- Left: CT. Right: PSMA PET, same axial level, [18F]PSMA-1007 tracer
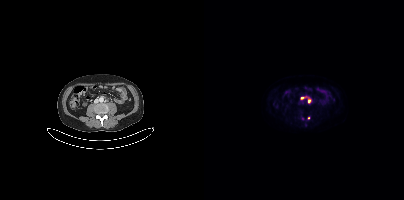
Findings: Coordinates are pixels of the whole 404×200 image, on the PET (right) panel. Small PSMA-avid foci (2 to 4 PET voxels across) near (center x, center y): (302, 98) (310, 99) (308, 118).